- Left: CT. Right: PSMA PET, same axial level, 18F-PSMA tracer
- PET matrix 200×200, 4.1 mm in-plane voxel size
- de-identified by setting a box covering the face to black before release
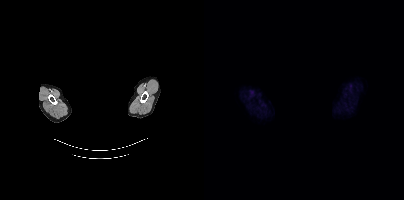
Findings: Negative for PSMA-avid disease on this slice.